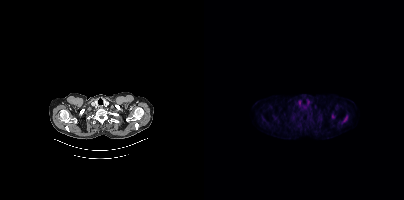
Coordinates are pixels of the whole 404×200 image, on the PET (right) panel. PSMA-avid tumor lesion bounding boxes (x0,y0,x1,y1): [341,114,348,123]; [331,114,335,118].